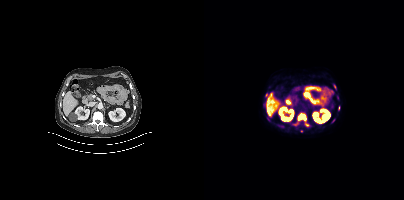
Two-panel axial: CT | PSMA PET, 18F tracer. Slice 206 of 429. PET matrix 200×200, 4.1 mm in-plane voxel size.
Coordinates are pixels of the whole 404×200 image, on the PET (right) panel. PSMA-avid tumor lesion bounding boxes (partial; 2 more foci not listed):
| # | x0 | y0 | x1 | y1 |
|---|---|---|---|---|
| 1 | 297 | 114 | 306 | 121 |
Small PSMA-avid foci (2 to 4 PET voxels across) near (center x, center y): (306, 124); (334, 86); (333, 120); (266, 95).